- Two-panel axial: CT | PSMA PET, 18F tracer
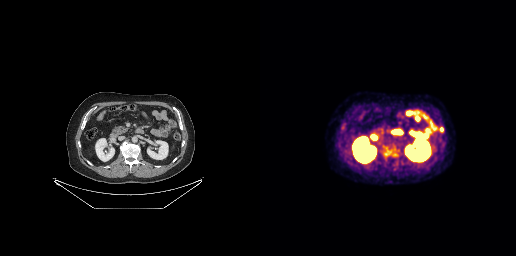
Findings: Coordinates are pixels of the whole 516×256 image, on the PET (right) panel. PSMA-avid tumor lesion bounding box (x0,y0,x1,y1): [440,127,443,131].